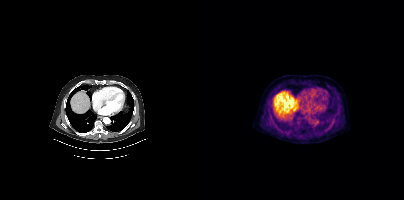
Only PSMA-avid lesion pieces thinner than 2 PET voxels on this slice (not listed).